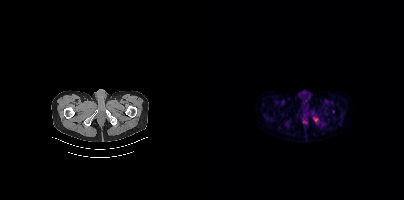
{"modality":"PSMA PET/CT","view":"axial","tracer":"68Ga","image_size":[404,200],"boxes_on":"pet_panel","coord_format":"x0,y0,x1,y1","lesion_bboxes":[],"small_foci_centers":[[316,119]]}